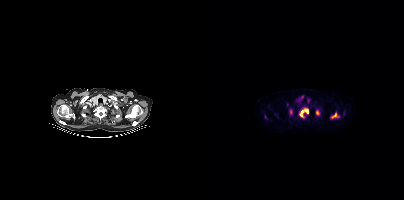
Left: CT. Right: PSMA PET, same axial level, 18F-PSMA tracer. Acquired on Siemens Biograph mCT Flow 20. PET matrix 200×200, 4.1 mm in-plane voxel size. Coordinates are pixels of the whole 404×200 image, on the PET (right) panel. PSMA-avid tumor lesion bounding boxes (x1, y1, x2, y2): x1=299 y1=109 x2=308 y2=116 | x1=316 y1=110 x2=319 y2=115 | x1=332 y1=113 x2=336 y2=117.